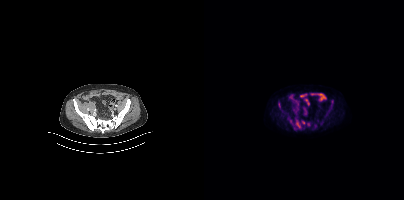
Technique: Paired axial CT (left) and PSMA PET (right), 18F tracer. slice 110 of 413.
Findings: Coordinates are pixels of the whole 404×200 image, on the PET (right) panel. (showing 6 of 7 foci) PSMA-avid tumor lesion bounding boxes (x0, y0)-(x1, y1): (295, 119)-(300, 128) / (331, 100)-(333, 104) / (278, 103)-(280, 107). Small PSMA-avid foci (2 to 4 PET voxels across) near (center x, center y): (308, 124) / (303, 122) / (290, 119).